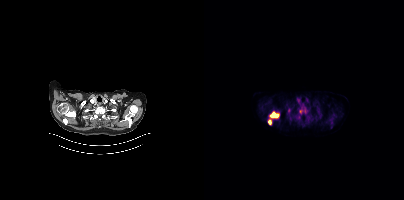
Coordinates are pixels of the whole 404×200 image, on the PET (right) panel. PSMA-avid tumor lesion bounding boxes (x1, y1, x2, y2): x1=270 y1=112 x2=278 y2=117 | x1=268 y1=120 x2=271 y2=124 | x1=288 y1=108 x2=290 y2=113. Small PSMA-avid foci (2 to 4 PET voxels across) near (center x, center y): (305, 111) | (300, 111).